Technique: Left: CT. Right: PSMA PET, same axial level, [18F]PSMA-1007 tracer. acquired on Siemens Biograph mCT Flow 20. slice position z = -356 mm.
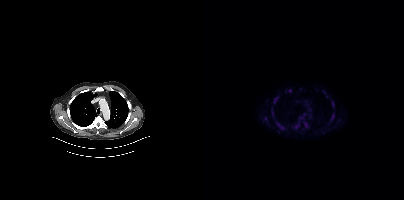
Findings: Coordinates are pixels of the whole 404×200 image, on the PET (right) panel. (showing 10 of 11 foci) PSMA-avid tumor lesion bounding boxes (x0, y0)-(x1, y1): (277, 123)-(284, 129) | (330, 114)-(334, 121) | (274, 97)-(278, 102) | (332, 103)-(334, 107) | (304, 122)-(307, 126). Small PSMA-avid foci (2 to 4 PET voxels across) near (center x, center y): (272, 113) | (290, 90) | (265, 118) | (297, 126) | (300, 117).